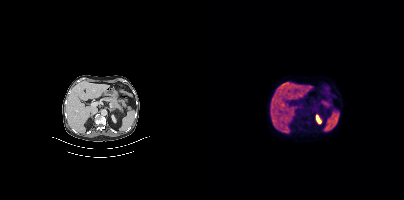
Technique: Two-panel axial: CT | PSMA PET, [18F]PSMA-1007 tracer.
Findings: No tumor lesions annotated on this slice.